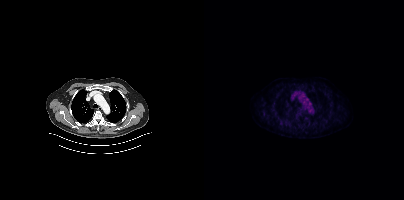
No tumor lesions annotated on this slice.